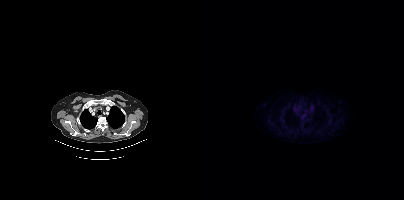
modality: PSMA PET/CT | tracer: 18F | view: axial
Negative for PSMA-avid disease on this slice.